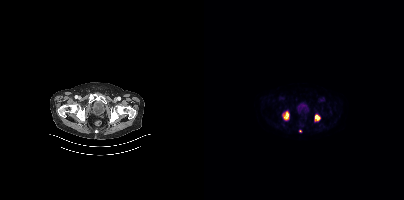
modality: PSMA PET/CT | tracer: [18F]PSMA-1007 | view: axial | PET matrix: 200×200
Coordinates are pixels of the whole 404×200 image, on the PET (right) panel. PSMA-avid tumor lesion bounding boxes (x0, y0)-(x1, y1): (284, 112)-(288, 119) / (315, 115)-(319, 120). Small PSMA-avid focus (2 to 4 PET voxels across) near (center x, center y): (300, 130).